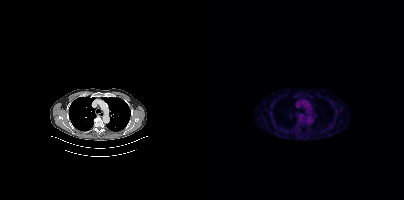
Coordinates are pixels of the whole 404×200 image, on the PET (right) panel. Small PSMA-avid focus (2 to 4 PET voxels across) near (center x, center y): (271, 115). Two-panel axial: CT | PSMA PET, [18F]PSMA-1007 tracer. Slice 323 of 440.